modality: PSMA PET/CT | tracer: [18F]PSMA-1007 | view: axial | PET matrix: 200×200
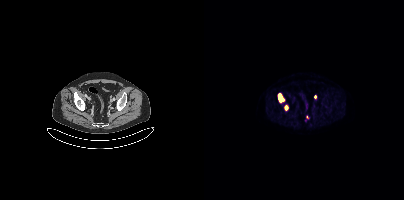
Coordinates are pixels of the whole 404×200 image, on the PET (right) panel. PSMA-avid tumor lesion bounding box (x1, y1, x2, y2): x1=278 y1=94 x2=283 y2=101. Small PSMA-avid foci (2 to 4 PET voxels across) near (center x, center y): (286, 107) / (315, 96).